modality: PSMA PET/CT | tracer: [18F]PSMA-1007 | view: axial
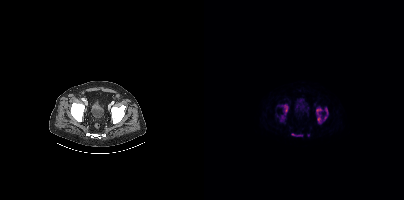
Coordinates are pixels of the whole 404×200 image, on the PET (right) panel. PSMA-avid tumor lesion bounding boxes (x0, y0)-(x1, y1): (316, 107)-(328, 123) | (280, 104)-(288, 121) | (291, 133)-(302, 136). Small PSMA-avid focus (2 to 4 PET voxels across) near (center x, center y): (308, 135).